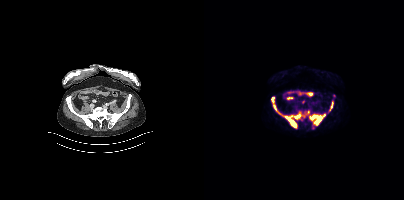
modality: PSMA PET/CT | tracer: [18F]PSMA-1007 | view: axial
Coordinates are pixels of the whole 404×200 image, on the PET (right) panel. PSMA-avid tumor lesion bounding boxes (x1, y1, x2, y2): x1=284 y1=113 x2=301 y2=127 / x1=309 y1=114 x2=325 y2=124 / x1=274 y1=105 x2=282 y2=115 / x1=271 y1=97 x2=274 y2=102 / x1=331 y1=102 x2=333 y2=107. Small PSMA-avid focus (2 to 4 PET voxels across) near (center x, center y): (308, 112).